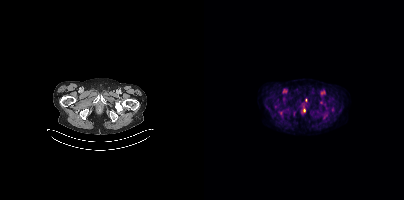
Findings: Only PSMA-avid lesion pieces thinner than 2 PET voxels on this slice (not listed).
Technique: Paired axial CT (left) and PSMA PET (right), [18F]PSMA-1007 tracer. acquired on Siemens Biograph mCT Flow 20. slice position z = -834 mm.